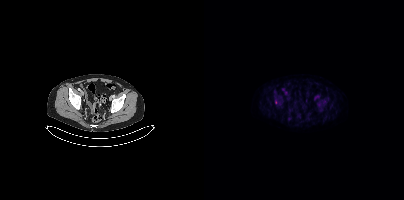
Two-panel axial: CT | PSMA PET, [18F]PSMA-1007 tracer. Acquired on Siemens Biograph mCT Flow 20. PET matrix 200×200, 4.1 mm in-plane voxel size. Coordinates are pixels of the whole 404×200 image, on the PET (right) panel. Small PSMA-avid focus (2 to 4 PET voxels across) near (center x, center y): (276, 101).